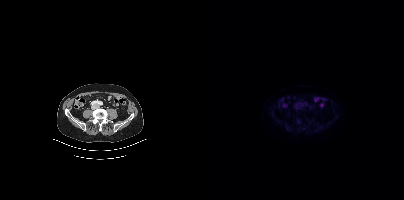
Two-panel axial: CT | PSMA PET, 18F-PSMA tracer. Acquired on Siemens Biograph mCT Flow 20. Negative for PSMA-avid disease on this slice.